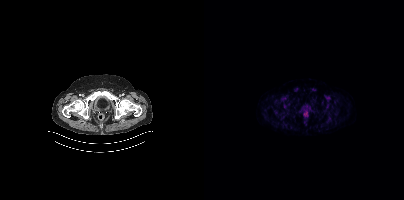
modality: PSMA PET/CT | tracer: 18F | view: axial | PET matrix: 200×200
Negative for PSMA-avid disease on this slice.